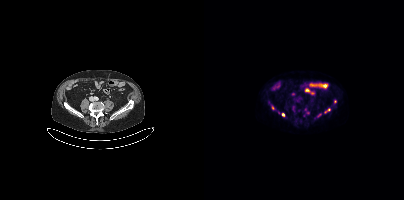
modality: PSMA PET/CT | tracer: 18F-PSMA | view: axial | PET matrix: 200×200
Coordinates are pixels of the whole 404×200 image, on the PET (right) panel. (showing 3 of 4 foci) PSMA-avid tumor lesion bounding box (x1, y1, x2, y2): x1=324 y1=108 x2=330 y2=113. Small PSMA-avid foci (2 to 4 PET voxels across) near (center x, center y): (283, 114); (272, 107).